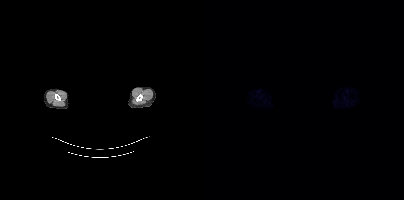
modality: PSMA PET/CT | tracer: [18F]PSMA-1007 | view: axial | PET matrix: 200×200 | de-identification: head region blacked out before release
Negative for PSMA-avid disease on this slice.